- Paired axial CT (left) and PSMA PET (right), [18F]PSMA-1007 tracer
- acquired on Siemens Biograph mCT Flow 20
- slice position z = -940 mm
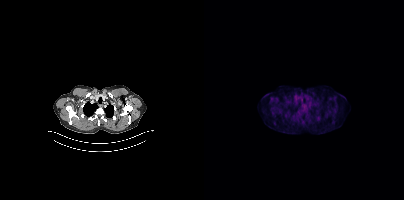
Findings: This slice has no annotated PSMA-avid lesion.